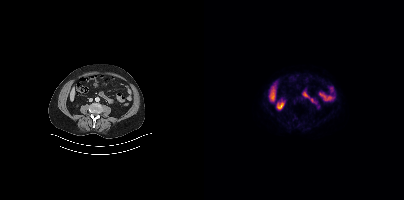
{"modality":"PSMA PET/CT","view":"axial","tracer":"18F-PSMA","image_size":[404,200],"boxes_on":"pet_panel","coord_format":"x0,y0,x1,y1","psma_avid_lesions":false}